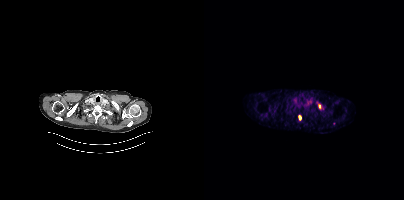
Coordinates are pixels of the whole 404×200 image, on the PET (right) panel. Small PSMA-avid foci (2 to 4 PET voxels across) near (center x, center y): (319, 106) (299, 117).
modality: PSMA PET/CT | tracer: [68Ga]Ga-PSMA-11 | view: axial